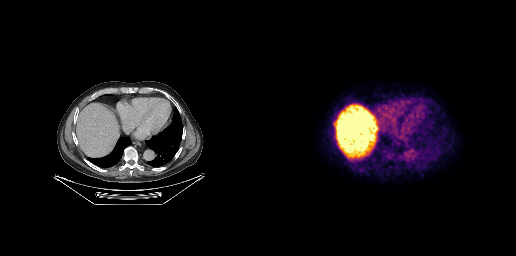
modality: PSMA PET/CT | tracer: 18F-PSMA | view: axial | PET matrix: 256×256
No tumor lesions annotated on this slice.